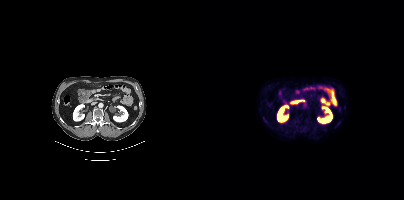
{"modality":"PSMA PET/CT","view":"axial","tracer":"[18F]PSMA-1007","image_size":[404,200],"boxes_on":"pet_panel","coord_format":"x0,y0,x1,y1","psma_avid_lesions":false}